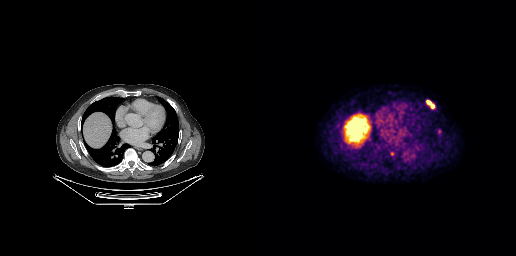
Coordinates are pixels of the whole 516×256 image, on the PET (right) panel. PSMA-avid tumor lesion bounding boxes (x0, y0)-(x1, y1): (426, 100)-(435, 108) / (438, 129)-(441, 133). Small PSMA-avid focus (2 to 4 PET voxels across) near (center x, center y): (391, 153). Left: CT. Right: PSMA PET, same axial level, [18F]PSMA-1007 tracer. Acquired on GE Discovery 690. Slice 185 of 263.